Left: CT. Right: PSMA PET, same axial level, 18F-PSMA tracer. PET matrix 200×200, 4.1 mm in-plane voxel size.
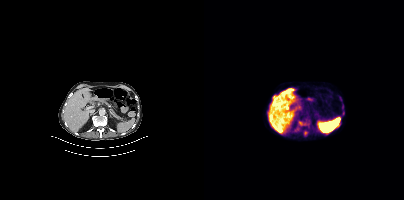
Coordinates are pixels of the whole 404×200 image, on the PET (right) panel. Small PSMA-avid foci (2 to 4 PET voxels across) near (center x, center y): (300, 123) (305, 133).